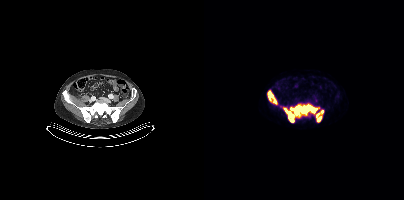
{"modality":"PSMA PET/CT","view":"axial","tracer":"18F-PSMA","image_size":[404,200],"boxes_on":"pet_panel","coord_format":"x0,y0,x1,y1","lesion_bboxes":[[283,105,317,122],[268,91,277,104],[316,110,323,121]]}